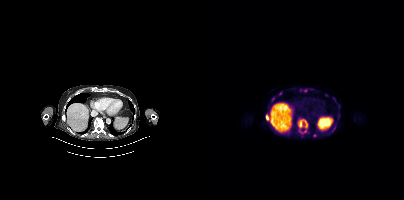
Findings: Coordinates are pixels of the whole 404×200 image, on the PET (right) panel. PSMA-avid tumor lesion bounding boxes (x1, y1, x2, y2): x1=297 y1=118 x2=307 y2=128 / x1=266 y1=115 x2=269 y2=120 / x1=298 y1=129 x2=301 y2=133 / x1=305 y1=131 x2=309 y2=133. Small PSMA-avid foci (2 to 4 PET voxels across) near (center x, center y): (314, 135) / (305, 90) / (273, 98) / (326, 95) / (334, 98) / (280, 93).
- Paired axial CT (left) and PSMA PET (right), 18F tracer
- PET matrix 200×200, 4.1 mm in-plane voxel size